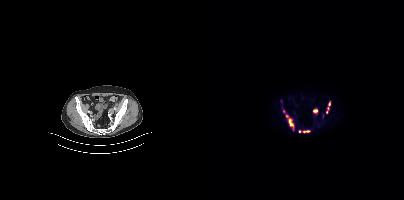
Coordinates are pixels of the whole 404×200 image, on the PET (right) panel. (showing 7 of 8 foci) PSMA-avid tumor lesion bounding boxes (x0, y0)-(x1, y1): (286, 114)-(294, 130) | (303, 130)-(309, 132) | (313, 109)-(317, 112) | (282, 107)-(284, 112). Small PSMA-avid foci (2 to 4 PET voxels across) near (center x, center y): (329, 103) | (299, 131) | (326, 112).